Two-panel axial: CT | PSMA PET, 18F tracer.
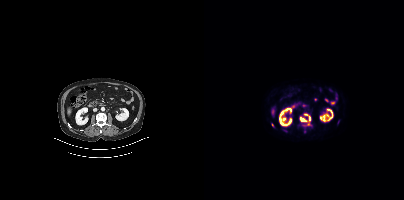
Coordinates are pixels of the whole 404×200 image, on the PET (right) panel. (showing 3 of 4 foci) PSMA-avid tumor lesion bounding boxes (x1, y1, x2, y2): x1=300 y1=117 x2=307 y2=121 / x1=304 y1=114 x2=310 y2=121. Small PSMA-avid focus (2 to 4 PET voxels across) near (center x, center y): (272, 125).